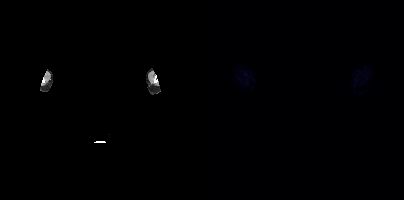
A rectangle over the head was blacked out to remove identifiable facial features. Paired axial CT (left) and PSMA PET (right), [18F]PSMA-1007 tracer. Acquired on Siemens Biograph mCT Flow 20. PET matrix 200×200, 4.1 mm in-plane voxel size. No PSMA-avid tumor lesions on this slice.